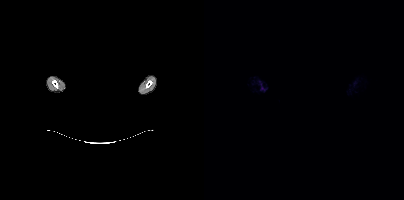
Two-panel axial: CT | PSMA PET, [18F]PSMA-1007 tracer. Acquired on Siemens Biograph mCT Flow 20. Face de-identified by blanking a block of the head. This slice has no annotated PSMA-avid lesion.